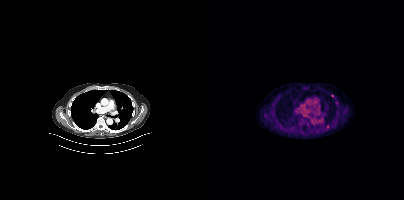
- Paired axial CT (left) and PSMA PET (right), 18F tracer
- PET matrix 200×200, 4.1 mm in-plane voxel size
Findings: Coordinates are pixels of the whole 404×200 image, on the PET (right) panel. (showing 2 of 3 foci) PSMA-avid tumor lesion bounding box (x0, y0)-(x1, y1): (326, 125)-(329, 129). Small PSMA-avid focus (2 to 4 PET voxels across) near (center x, center y): (332, 95).